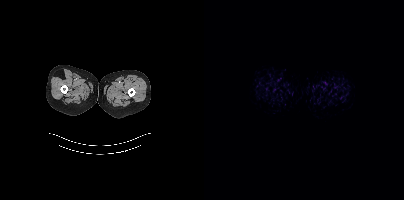
Technique: Two-panel axial: CT | PSMA PET, [18F]PSMA-1007 tracer. acquired on Siemens Biograph mCT Flow 20. slice 4 of 413. PET matrix 200×200, 4.1 mm in-plane voxel size.
Findings: No PSMA-avid tumor lesions on this slice.